Left: CT. Right: PSMA PET, same axial level, [18F]PSMA-1007 tracer.
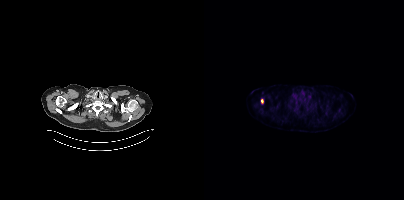
Coordinates are pixels of the whole 404×200 image, on the PET (right) panel. PSMA-avid tumor lesion bounding box (x1, y1, x2, y2): x1=261 y1=99 x2=263 y2=103.